Two-panel axial: CT | PSMA PET, 18F tracer. Acquired on Siemens Biograph mCT Flow 20. PET matrix 200×200, 4.1 mm in-plane voxel size.
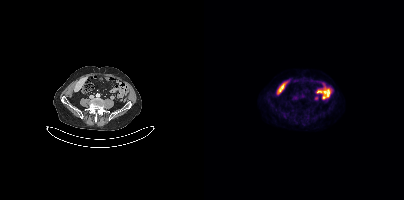
This slice has no annotated PSMA-avid lesion.